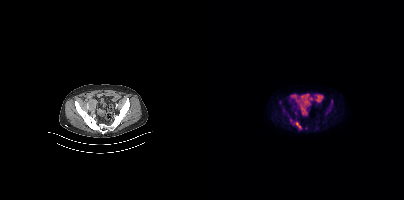
{"modality":"PSMA PET/CT","view":"axial","tracer":"[18F]PSMA-1007","image_size":[404,200],"boxes_on":"pet_panel","coord_format":"x0,y0,x1,y1","partial":true,"lesion_bboxes":[[293,121,301,129],[331,100,332,104]],"small_foci_centers":[[291,119],[283,109]]}